- Left: CT. Right: PSMA PET, same axial level, 68Ga tracer
- acquired on Siemens Biograph 64-4R TruePoint
- PET matrix 168×168, 4.1 mm in-plane voxel size
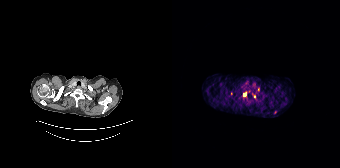
Findings: Coordinates are pixels of the whole 340×168 image, on the PET (right) panel. (showing 4 of 5 foci) PSMA-avid tumor lesion bounding box (x0, y0)-(x1, y1): (243, 92)-(246, 96). Small PSMA-avid foci (2 to 4 PET voxels across) near (center x, center y): (231, 93) | (254, 96) | (258, 88).